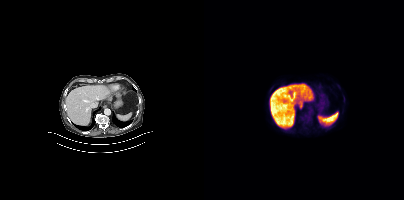
Findings: No tumor lesions annotated on this slice.
Technique: Two-panel axial: CT | PSMA PET, 18F tracer. acquired on Siemens Biograph mCT Flow 20. PET matrix 200×200, 4.1 mm in-plane voxel size.